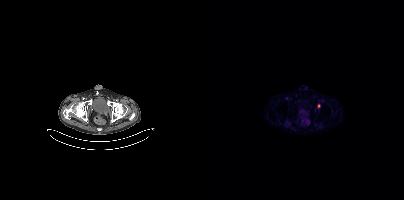
Two-panel axial: CT | PSMA PET, 18F-PSMA tracer. PET matrix 200×200, 4.1 mm in-plane voxel size. Coordinates are pixels of the whole 404×200 image, on the PET (right) panel. Small PSMA-avid focus (2 to 4 PET voxels across) near (center x, center y): (318, 105).